- Left: CT. Right: PSMA PET, same axial level, 18F-PSMA tracer
- slice position z = -837 mm
- PET matrix 200×200, 4.1 mm in-plane voxel size
- a rectangular block over the head has been blanked out for de-identification
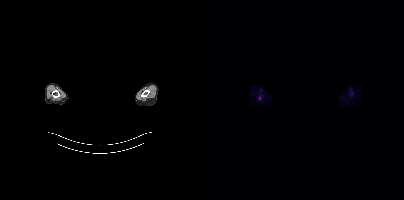
Findings: Coordinates are pixels of the whole 404×200 image, on the PET (right) panel. Small PSMA-avid focus (2 to 4 PET voxels across) near (center x, center y): (259, 98).